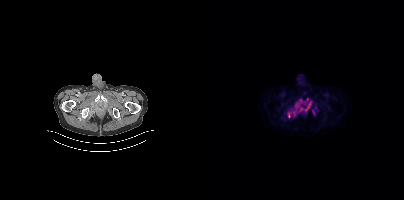
Left: CT. Right: PSMA PET, same axial level, 18F tracer. Slice position z = -80 mm. Coordinates are pixels of the whole 404×200 image, on the PET (right) panel. PSMA-avid tumor lesion bounding boxes (x0, y0)-(x1, y1): (287, 99)-(311, 117) / (305, 98)-(308, 103) / (313, 110)-(314, 114).